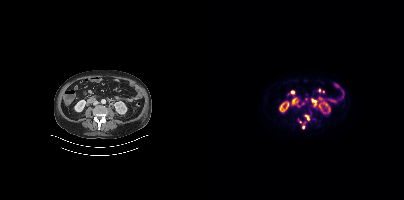
{"image_size":[404,200],"boxes_on":"pet_panel","coord_format":"x0,y0,x1,y1","lesion_bboxes":[[306,115,308,119]],"small_foci_centers":[[303,126],[313,100],[300,121]],"modality":"PSMA PET/CT","view":"axial","tracer":"[18F]PSMA-1007"}